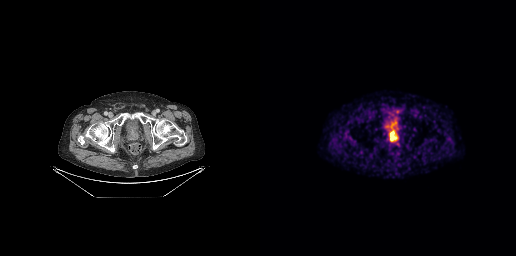
{"modality":"PSMA PET/CT","view":"axial","tracer":"68Ga-PSMA","image_size":[516,256],"boxes_on":"pet_panel","coord_format":"x0,y0,x1,y1","lesion_bboxes":[[390,131,396,140]]}